- Left: CT. Right: PSMA PET, same axial level, [18F]PSMA-1007 tracer
- acquired on Siemens Biograph mCT Flow 20
- slice 122 of 464
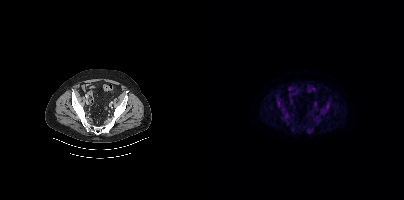
Findings: Coordinates are pixels of the whole 404×200 image, on the PET (right) panel. PSMA-avid tumor lesion bounding boxes (x0,y0,x1,y1): [281,107,288,121]; [276,96,281,104]; [307,128,313,133]; [321,108,327,113]; [326,102,330,105]. Small PSMA-avid focus (2 to 4 PET voxels across) near (center x, center y): (311, 120).